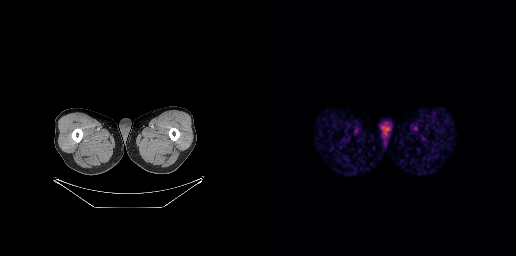
modality: PSMA PET/CT | tracer: 68Ga-PSMA | view: axial | PET matrix: 256×256
No tumor lesions annotated on this slice.